Paired axial CT (left) and PSMA PET (right), 18F tracer. Slice position z = -790 mm. PET matrix 200×200, 4.1 mm in-plane voxel size.
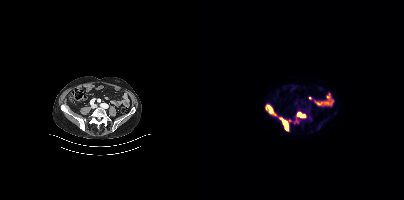
Coordinates are pixels of the whole 404×200 image, on the PET (right) panel. PSMA-avid tumor lesion bounding boxes (partial; 1 more focus not listed):
| # | x0 | y0 | x1 | y1 |
|---|---|---|---|---|
| 1 | 279 | 117 | 288 | 131 |
| 2 | 265 | 104 | 276 | 115 |
| 3 | 297 | 112 | 305 | 117 |
Small PSMA-avid foci (2 to 4 PET voxels across) near (center x, center y): (296, 121); (309, 117).